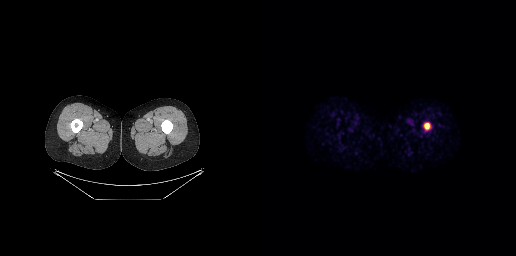
Coordinates are pixels of the whole 516×256 image, on the PET (right) panel. PSMA-avid tumor lesion bounding boxes:
| # | x0 | y0 | x1 | y1 |
|---|---|---|---|---|
| 1 | 424 | 123 | 429 | 129 |
Paired axial CT (left) and PSMA PET (right), 68Ga-PSMA tracer. Acquired on GE Discovery 690. Slice position z = -1105 mm. PET matrix 256×256, 2.7 mm in-plane voxel size.